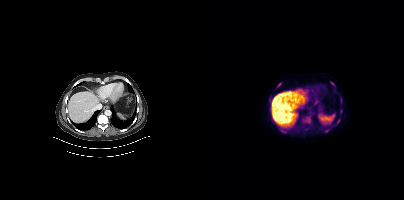
Findings: Coordinates are pixels of the whole 404×200 image, on the PET (right) panel. (showing 7 of 9 foci) PSMA-avid tumor lesion bounding boxes (x0,y0,x1,y1): [281,129,285,133]; [324,129,329,132]; [277,83,281,87]; [330,82,334,85]; [340,109,342,113]; [335,119,339,125]; [308,118,310,122].
- Paired axial CT (left) and PSMA PET (right), [18F]PSMA-1007 tracer
- slice position z = -1154 mm
- PET matrix 200×200, 4.1 mm in-plane voxel size